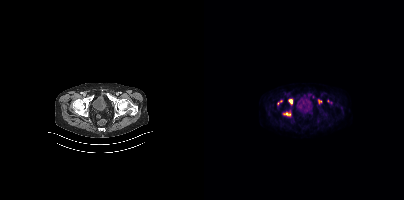
{"modality":"PSMA PET/CT","view":"axial","tracer":"18F","image_size":[404,200],"boxes_on":"pet_panel","coord_format":"x0,y0,x1,y1","partial":true,"lesion_bboxes":[[284,112,291,115],[289,99,292,103]],"small_foci_centers":[[320,101],[328,101]]}